Paired axial CT (left) and PSMA PET (right), 68Ga-PSMA tracer. Acquired on Siemens Biograph mCT Flow 20. PET matrix 200×200, 4.1 mm in-plane voxel size.
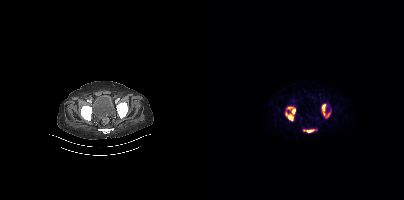
This slice has no annotated PSMA-avid lesion.